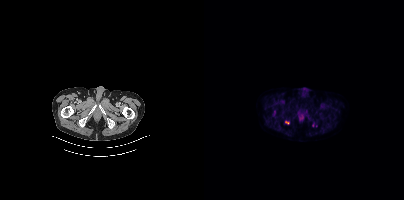
- Two-panel axial: CT | PSMA PET, 18F tracer
Findings: Only PSMA-avid lesion pieces thinner than 2 PET voxels on this slice (not listed).